- Paired axial CT (left) and PSMA PET (right), [18F]PSMA-1007 tracer
- slice position z = -898 mm
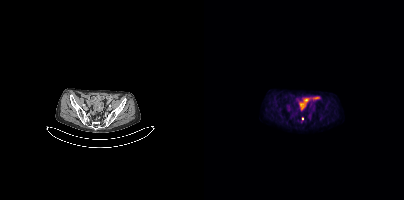
Findings: Coordinates are pixels of the whole 404×200 image, on the PET (right) panel. Small PSMA-avid focus (2 to 4 PET voxels across) near (center x, center y): (302, 118).